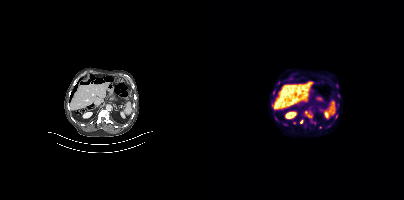
Coordinates are pixels of the whole 404×200 image, on the PET (right) panel. (showing 11 of 13 foci) PSMA-avid tumor lesion bounding boxes (x1, y1, x2, y2): x1=304 y1=111 x2=312 y2=122; x1=275 y1=118 x2=287 y2=126; x1=335 y1=93 x2=340 y2=98; x1=270 y1=97 x2=273 y2=104; x1=300 y1=119 x2=303 y2=123; x1=325 y1=125 x2=330 y2=128. Small PSMA-avid foci (2 to 4 PET voxels across) near (center x, center y): (336, 116); (273, 92); (336, 85); (278, 83); (284, 118).